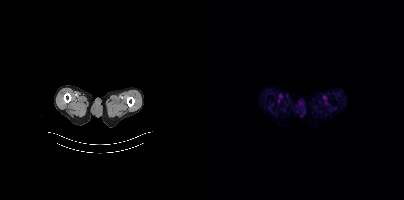
No PSMA-avid tumor lesions on this slice.